Technique: Paired axial CT (left) and PSMA PET (right), 18F tracer. acquired on Siemens Biograph mCT Flow 20. slice 226 of 425.
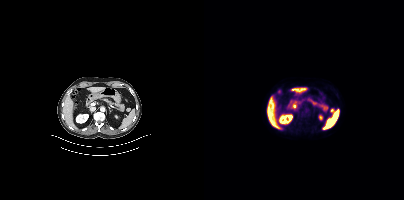
Findings: Coordinates are pixels of the whole 404×200 image, on the PET (right) panel. Small PSMA-avid focus (2 to 4 PET voxels across) near (center x, center y): (332, 110).